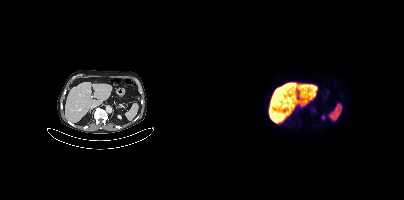
- Left: CT. Right: PSMA PET, same axial level, 18F-PSMA tracer
- slice position z = -712 mm
Findings: No PSMA-avid tumor lesions on this slice.